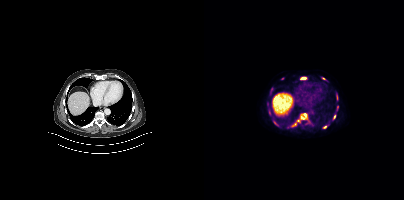
Coordinates are pixels of the whole 404×200 image, on the PET (right) panel. (showing 10 of 12 foci) PSMA-avid tumor lesion bounding boxes (x1, y1, x2, y2): x1=293 y1=122 x2=297 y2=126; x1=301 y1=77 x2=306 y2=79; x1=336 y1=94 x2=337 y2=98. Small PSMA-avid foci (2 to 4 PET voxels across) near (center x, center y): (305, 115); (323, 78); (334, 116); (325, 127); (337, 107); (303, 117); (282, 78). Two-panel axial: CT | PSMA PET, 18F tracer. Acquired on Siemens Biograph mCT Flow 20. Slice 263 of 429. PET matrix 200×200, 4.1 mm in-plane voxel size.